modality: PSMA PET/CT | tracer: 18F | view: axial | PET matrix: 200×200
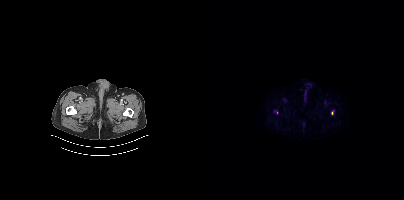
Coordinates are pixels of the whole 404×200 image, on the PET (right) panel. (showing 1 of 2 foci) Small PSMA-avid focus (2 to 4 PET voxels across) near (center x, center y): (332, 112).